Technique: Left: CT. Right: PSMA PET, same axial level, 18F tracer. acquired on Siemens Biograph mCT Flow 20. PET matrix 200×200, 4.1 mm in-plane voxel size.
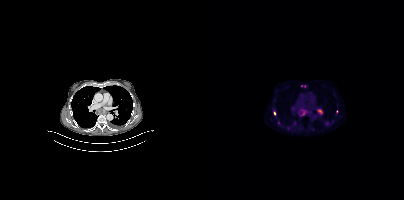
Findings: Coordinates are pixels of the whole 404×200 image, on the PET (right) panel. (showing 9 of 10 foci) PSMA-avid tumor lesion bounding boxes (x1, y1, x2, y2): x1=298 y1=109 x2=308 y2=116 / x1=317 y1=109 x2=322 y2=113. Small PSMA-avid foci (2 to 4 PET voxels across) near (center x, center y): (279, 122) / (327, 123) / (274, 113) / (336, 111) / (288, 126) / (301, 85) / (304, 85).